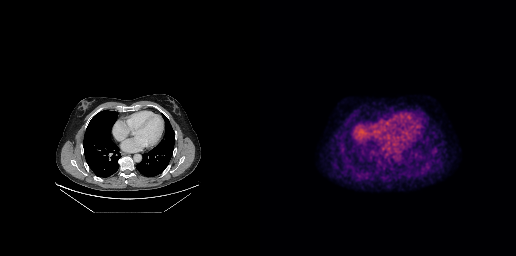
No tumor lesions annotated on this slice. Left: CT. Right: PSMA PET, same axial level, [18F]PSMA-1007 tracer. Slice position z = -248 mm.